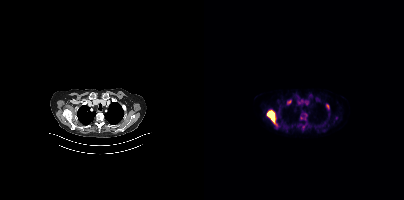
Technique: Paired axial CT (left) and PSMA PET (right), [18F]PSMA-1007 tracer.
Findings: Coordinates are pixels of the whole 404×200 image, on the PET (right) panel. PSMA-avid tumor lesion bounding boxes (x1, y1, x2, y2): x1=267 y1=110 x2=278 y2=127; x1=301 y1=114 x2=305 y2=119; x1=326 y1=104 x2=329 y2=109; x1=287 y1=100 x2=291 y2=103. Small PSMA-avid focus (2 to 4 PET voxels across) near (center x, center y): (303, 126).